- Two-panel axial: CT | PSMA PET, [18F]PSMA-1007 tracer
- PET matrix 200×200, 4.1 mm in-plane voxel size
- the face region was removed for patient privacy by blanking a rectangle over the head
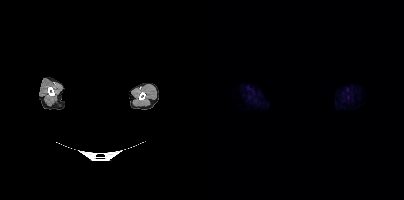
Findings: Negative for PSMA-avid disease on this slice.